- Paired axial CT (left) and PSMA PET (right), 18F tracer
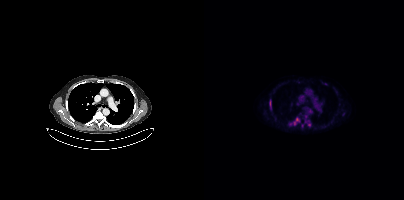
Findings: Coordinates are pixels of the whole 404×200 image, on the PET (right) panel. (showing 4 of 6 foci) PSMA-avid tumor lesion bounding box (x1, y1, x2, y2): x1=269 y1=100 x2=271 y2=108. Small PSMA-avid foci (2 to 4 PET voxels across) near (center x, center y): (297, 119); (294, 123); (343, 113).